Paired axial CT (left) and PSMA PET (right), 18F-PSMA tracer. Slice 187 of 446. PET matrix 200×200, 4.1 mm in-plane voxel size.
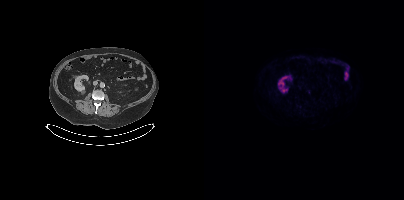
No tumor lesions annotated on this slice.